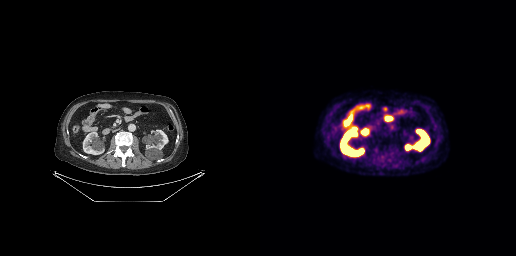
{"image_size":[516,256],"boxes_on":"pet_panel","coord_format":"x0,y0,x1,y1","psma_avid_lesions":false,"modality":"PSMA PET/CT","view":"axial","tracer":"[18F]PSMA-1007"}